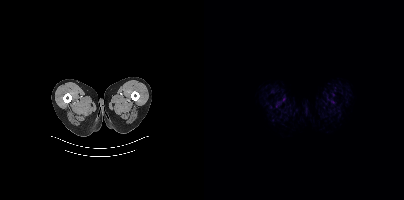
modality: PSMA PET/CT | tracer: [18F]PSMA-1007 | view: axial
This slice has no annotated PSMA-avid lesion.